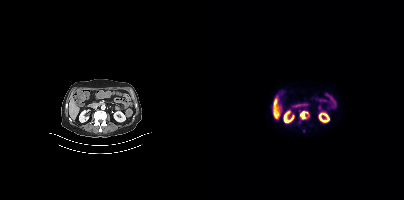
{"modality":"PSMA PET/CT","view":"axial","tracer":"18F","image_size":[404,200],"boxes_on":"pet_panel","coord_format":"x0,y0,x1,y1","lesion_bboxes":[[300,111,307,118]],"small_foci_centers":[[274,102]]}